- Paired axial CT (left) and PSMA PET (right), [68Ga]Ga-PSMA-11 tracer
- acquired on GE Discovery 690
- PET matrix 256×256, 2.7 mm in-plane voxel size
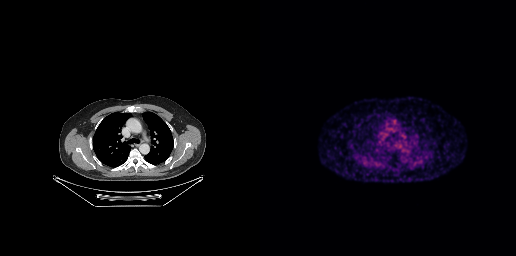
Findings: No PSMA-avid tumor lesions on this slice.